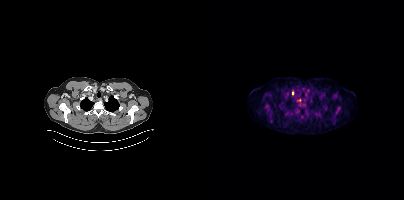
Technique: Left: CT. Right: PSMA PET, same axial level, [18F]PSMA-1007 tracer. acquired on Siemens Biograph mCT Flow 20. slice 368 of 454. PET matrix 200×200, 4.1 mm in-plane voxel size.
Findings: Coordinates are pixels of the whole 404×200 image, on the PET (right) panel. (showing 2 of 3 foci) Small PSMA-avid foci (2 to 4 PET voxels across) near (center x, center y): (292, 93) / (300, 99).